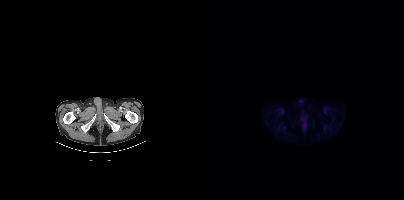
{"image_size":[404,200],"boxes_on":"pet_panel","coord_format":"x0,y0,x1,y1","psma_avid_lesions":false,"modality":"PSMA PET/CT","view":"axial","tracer":"18F-PSMA"}